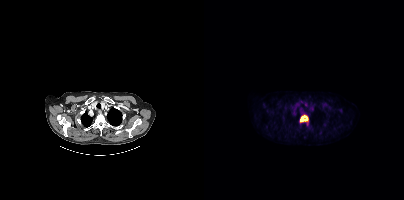
Coordinates are pixels of the whole 404×200 image, on the PET (right) panel. PSMA-avid tumor lesion bounding box (x0,y0,x1,y1): [300,114,308,122]. Paired axial CT (left) and PSMA PET (right), 18F-PSMA tracer. Slice position z = -430 mm. PET matrix 200×200, 4.1 mm in-plane voxel size.